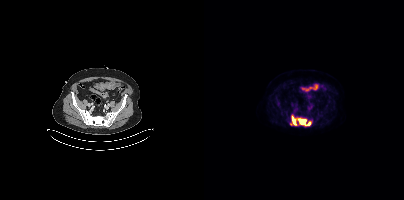
Paired axial CT (left) and PSMA PET (right), 18F tracer. PET matrix 200×200, 4.1 mm in-plane voxel size.
Coordinates are pixels of the whole 404×200 image, on the PET (right) panel. PSMA-avid tumor lesion bounding boxes:
| # | x0 | y0 | x1 | y1 |
|---|---|---|---|---|
| 1 | 290 | 115 | 311 | 126 |